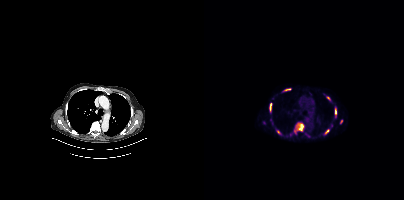
Findings: Coordinates are pixels of the whole 404×200 image, on the PET (right) panel. PSMA-avid tumor lesion bounding boxes (x0,y0,x1,y1): [294,123,303,133]; [269,103,271,111]; [326,96,330,100]; [284,89,290,90]; [325,130,328,134]; [335,110,336,114]. Small PSMA-avid foci (2 to 4 PET voxels across) near (center x, center y): (278, 132); (341, 121); (290, 134).
Technique: Two-panel axial: CT | PSMA PET, 68Ga tracer. acquired on Siemens Biograph mCT Flow 20.